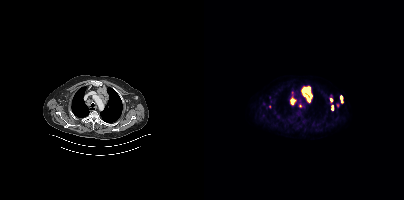
Coordinates are pixels of the whole 404×200 image, on the PET (right) panel. (showing 8 of 9 foci) PSMA-avid tumor lesion bounding boxes (x0,y0,x1,y1): [301,86,312,102] [290,97,296,104] [340,95,343,102] [331,105,333,110] [330,97,332,101]. Small PSMA-avid foci (2 to 4 PET voxels across) near (center x, center y): (300, 106) (337, 105) (269, 106).